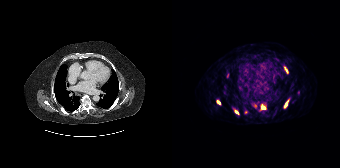
{"modality":"PSMA PET/CT","view":"axial","tracer":"68Ga-PSMA","image_size":[340,168],"boxes_on":"pet_panel","coord_format":"x0,y0,x1,y1","lesion_bboxes":[[261,104,265,109],[284,100,288,107],[284,67,288,73],[217,100,220,104],[235,110,238,114]]}